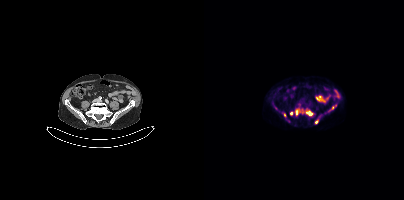
{"image_size":[404,200],"boxes_on":"pet_panel","coord_format":"x0,y0,x1,y1","partial":true,"lesion_bboxes":[[305,110,313,115],[328,104,336,111],[295,109,300,115],[315,119,318,123]],"small_foci_centers":[[291,113],[284,115]],"modality":"PSMA PET/CT","view":"axial","tracer":"18F-PSMA"}